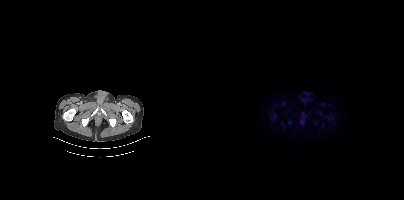
modality: PSMA PET/CT | tracer: 18F-PSMA | view: axial | PET matrix: 200×200
No tumor lesions annotated on this slice.